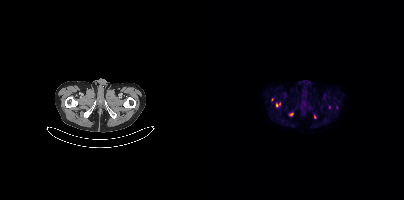
Coordinates are pixels of the whole 404×200 image, on the PET (right) panel. (showing 3 of 5 foci) PSMA-avid tumor lesion bounding boxes (x0, y0)-(x1, y1): (276, 102)-(280, 107) | (289, 113)-(293, 116). Small PSMA-avid focus (2 to 4 PET voxels across) near (center x, center y): (272, 99).